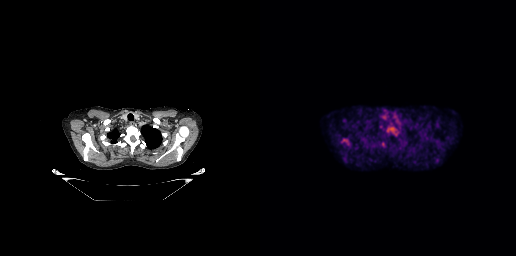
{"modality":"PSMA PET/CT","view":"axial","tracer":"[18F]PSMA-1007","image_size":[516,256],"boxes_on":"pet_panel","coord_format":"x0,y0,x1,y1","lesion_bboxes":[[387,126,398,135],[341,138,349,145]]}